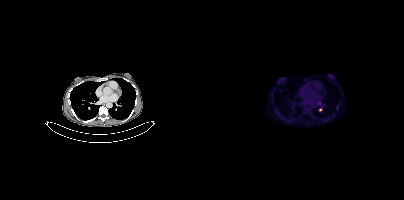
- Paired axial CT (left) and PSMA PET (right), [18F]PSMA-1007 tracer
- acquired on Siemens Biograph mCT Flow 20
Findings: Coordinates are pixels of the whole 404×200 image, on the PET (right) panel. PSMA-avid tumor lesion bounding box (x0,y0,x1,y1): [276,111,279,115]. Small PSMA-avid foci (2 to 4 PET voxels across) near (center x, center y): (337, 107) (319, 103) (320, 109) (332, 115) (290, 121).